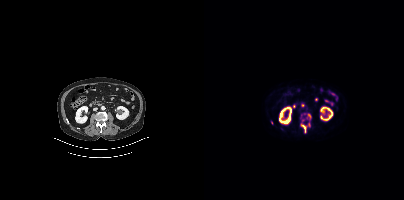
Paired axial CT (left) and PSMA PET (right), [18F]PSMA-1007 tracer. Slice 140 of 367. PET matrix 200×200, 4.1 mm in-plane voxel size. Coordinates are pixels of the whole 404×200 image, on the PET (right) panel. (showing 2 of 4 foci) PSMA-avid tumor lesion bounding box (x0, y0)-(x1, y1): (301, 125)-(306, 133). Small PSMA-avid focus (2 to 4 PET voxels across) near (center x, center y): (309, 115).